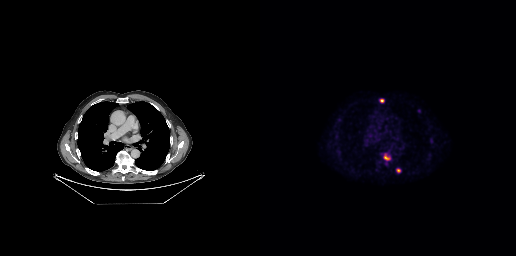
Two-panel axial: CT | PSMA PET, [18F]PSMA-1007 tracer. PET matrix 256×256, 2.7 mm in-plane voxel size.
Coordinates are pixels of the whole 516×256 image, on the PET (right) panel. PSMA-avid tumor lesion bounding boxes:
| # | x0 | y0 | x1 | y1 |
|---|---|---|---|---|
| 1 | 383 | 153 | 390 | 160 |
| 2 | 396 | 168 | 400 | 172 |
Small PSMA-avid focus (2 to 4 PET voxels across) near (center x, center y): (381, 100).